Technique: Two-panel axial: CT | PSMA PET, [18F]PSMA-1007 tracer. slice 202 of 403. PET matrix 200×200, 4.1 mm in-plane voxel size.
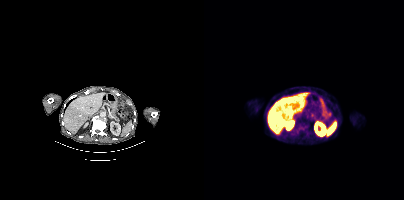
Findings: Only PSMA-avid lesion pieces thinner than 2 PET voxels on this slice (not listed).